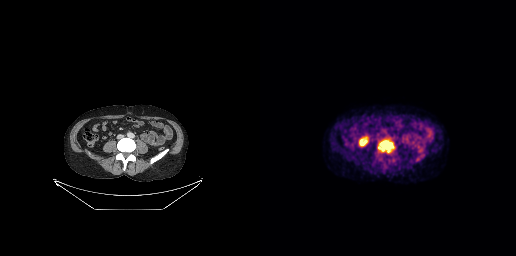
Left: CT. Right: PSMA PET, same axial level, 18F tracer. Slice position z = -575 mm. PET matrix 256×256, 2.7 mm in-plane voxel size.
Coordinates are pixels of the whole 516×256 image, on the PET (right) panel. PSMA-avid tumor lesion bounding boxes:
| # | x0 | y0 | x1 | y1 |
|---|---|---|---|---|
| 1 | 378 | 140 | 394 | 152 |